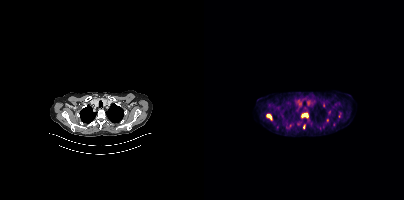
Paired axial CT (left) and PSMA PET (right), [18F]PSMA-1007 tracer. Acquired on Siemens Biograph mCT Flow 20. PET matrix 200×200, 4.1 mm in-plane voxel size. Coordinates are pixels of the whole 404×200 image, on the PET (right) panel. (showing 3 of 6 foci) PSMA-avid tumor lesion bounding boxes (x1, y1, x2, y2): x1=301 y1=113 x2=308 y2=117 / x1=267 y1=114 x2=271 y2=119. Small PSMA-avid focus (2 to 4 PET voxels across) near (center x, center y): (303, 125).